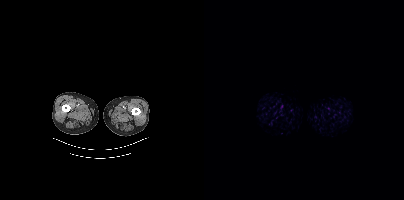
Negative for PSMA-avid disease on this slice. Two-panel axial: CT | PSMA PET, 18F tracer. Acquired on Siemens Biograph mCT Flow 20. Slice position z = -1590 mm.